- Paired axial CT (left) and PSMA PET (right), 18F tracer
- PET matrix 200×200, 4.1 mm in-plane voxel size
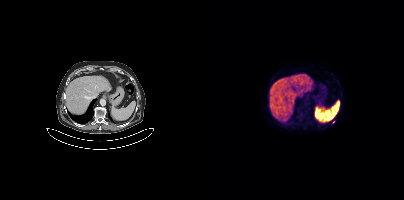
Findings: Coordinates are pixels of the whole 404×200 image, on the PET (right) panel. Small PSMA-avid focus (2 to 4 PET voxels across) near (center x, center y): (333, 121).